Privacy masking over the head, with the pixels inside a rectangle set to black. Two-panel axial: CT | PSMA PET, 18F tracer.
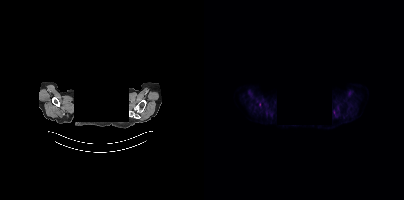
Coordinates are pixels of the whole 404×200 image, on the PET (right) panel. Small PSMA-avid focus (2 to 4 PET voxels across) near (center x, center y): (259, 104).